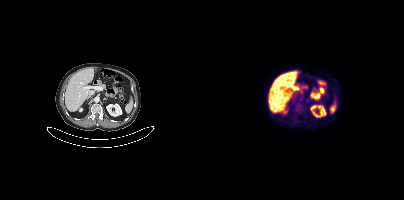
{"modality":"PSMA PET/CT","view":"axial","tracer":"18F","image_size":[404,200],"boxes_on":"pet_panel","coord_format":"x0,y0,x1,y1","psma_avid_lesions":false}